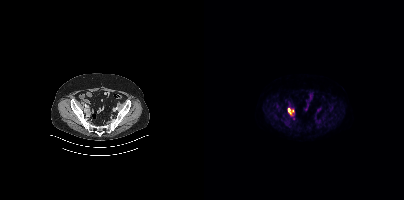
Coordinates are pixels of the whole 404×200 image, on the PET (right) panel. PSMA-avid tumor lesion bounding box (x0, y0)-(x1, y1): (288, 108)-(294, 115).